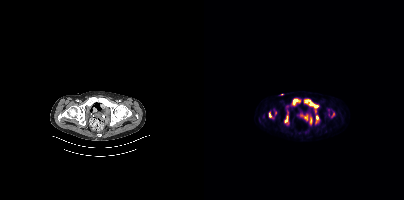
Coordinates are pixels of the whole 404×200 image, on the PET (right) panel. (showing 7 of 8 foci) PSMA-avid tumor lesion bounding boxes (x0,y0,x1,y1): [304,99,318,108]; [292,99,300,105]; [284,116,287,122]; [316,115,318,120]; [269,113,271,117]. Small PSMA-avid foci (2 to 4 PET voxels across) near (center x, center y): (275, 112); (310, 121).